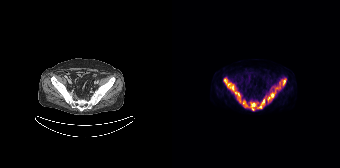
{"modality":"PSMA PET/CT","view":"axial","tracer":"18F","image_size":[340,168],"boxes_on":"pet_panel","coord_format":"x0,y0,x1,y1","lesion_bboxes":[[224,78,266,110],[267,78,286,102]]}